Left: CT. Right: PSMA PET, same axial level, 18F tracer. Slice position z = -1672 mm.
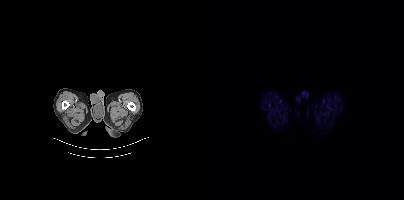
No PSMA-avid tumor lesions on this slice.